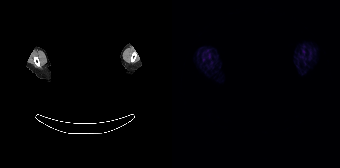
- face de-identified by blanking a block of the head
- Left: CT. Right: PSMA PET, same axial level, 68Ga-PSMA tracer
- PET matrix 168×168, 4.1 mm in-plane voxel size
Findings: Negative for PSMA-avid disease on this slice.